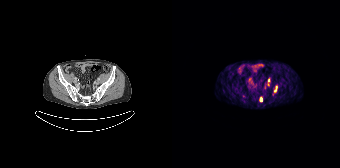
{"modality":"PSMA PET/CT","view":"axial","tracer":"68Ga","image_size":[340,168],"boxes_on":"pet_panel","coord_format":"x0,y0,x1,y1","lesion_bboxes":[[274,87,276,91]],"small_foci_centers":[[261,99]]}